redaction: face masked with black rectangle | modality: PSMA PET/CT | tracer: 18F-PSMA | view: axial
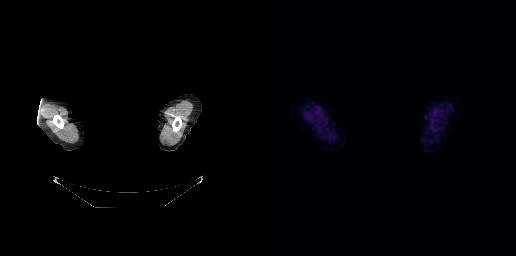
Negative for PSMA-avid disease on this slice.